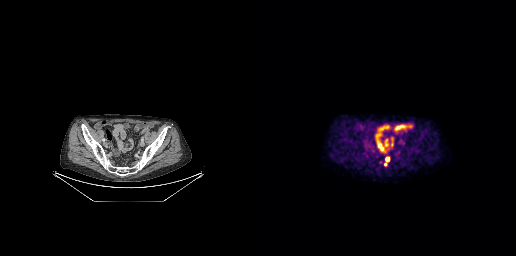
{"modality":"PSMA PET/CT","view":"axial","tracer":"18F","image_size":[516,256],"boxes_on":"pet_panel","coord_format":"x0,y0,x1,y1","lesion_bboxes":[[386,157,389,161]],"small_foci_centers":[[385,164]]}